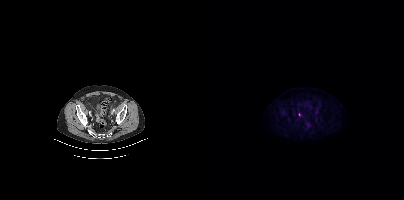
Coordinates are pixels of the whole 404×200 image, on the PET (right) panel. PSMA-avid tumor lesion bounding boxes:
| # | x0 | y0 | x1 | y1 |
|---|---|---|---|---|
| 1 | 280 | 109 | 287 | 116 |
Paired axial CT (left) and PSMA PET (right), 18F tracer. Acquired on Siemens Biograph mCT Flow 20. Slice position z = -778 mm.